Two-panel axial: CT | PSMA PET, 18F-PSMA tracer. PET matrix 200×200, 4.1 mm in-plane voxel size.
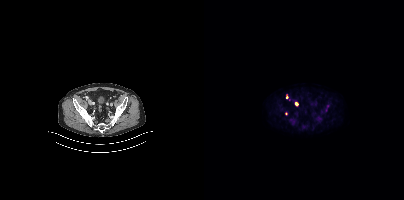
Coordinates are pixels of the whole 404×200 image, on the PET (right) panel. (showing 1 of 3 foci) Small PSMA-avid focus (2 to 4 PET voxels across) near (center x, center y): (327, 106).